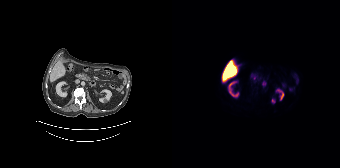
No PSMA-avid tumor lesions on this slice.